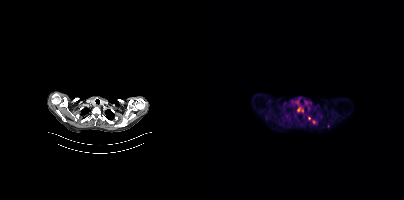
modality: PSMA PET/CT | tracer: 18F | view: axial
Coordinates are pixels of the whole 404×200 image, on the PET (right) panel. (showing 4 of 5 foci) Small PSMA-avid foci (2 to 4 PET voxels across) near (center x, center y): (299, 109) | (309, 118) | (313, 121) | (302, 110).